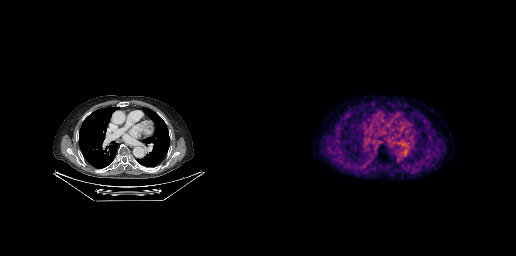
modality: PSMA PET/CT | tracer: [18F]PSMA-1007 | view: axial
No tumor lesions annotated on this slice.